modality: PSMA PET/CT | tracer: 18F | view: axial | PET matrix: 200×200
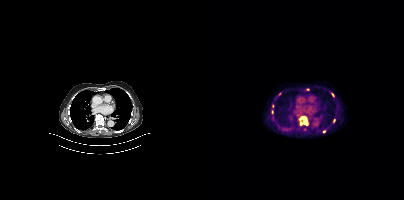
Coordinates are pixels of the whole 404×200 image, on the PET (right) panel. PSMA-avid tumor lesion bounding box (x0, y0)-(x1, y1): (299, 116)-(308, 125). Small PSMA-avid foci (2 to 4 PET voxels across) near (center x, center y): (332, 94); (272, 111); (334, 120); (324, 131); (272, 106); (279, 93).